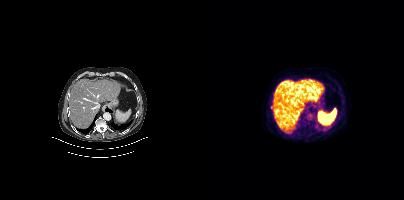
{"image_size":[404,200],"boxes_on":"pet_panel","coord_format":"x0,y0,x1,y1","lesion_bboxes":[],"small_foci_centers":[[271,107]],"modality":"PSMA PET/CT","view":"axial","tracer":"18F-PSMA"}